- Two-panel axial: CT | PSMA PET, [18F]PSMA-1007 tracer
- slice position z = -453 mm
- PET matrix 256×256, 2.7 mm in-plane voxel size
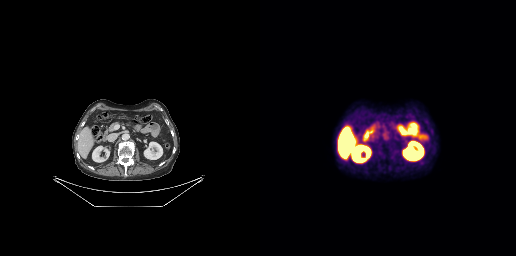
Findings: No tumor lesions annotated on this slice.